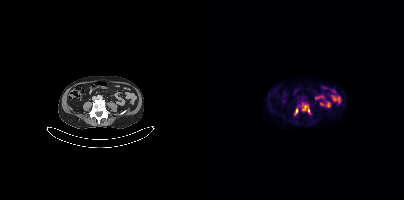
Coordinates are pixels of the whole 404×200 image, on the PET (right) panel. PSMA-avid tumor lesion bounding boxes (x0,y0,x1,y1): [302,104,310,113]; [294,108,298,114].